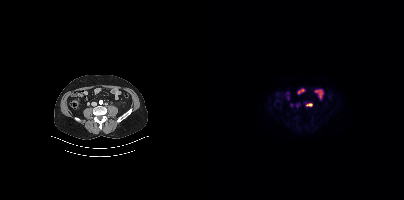
Findings: Coordinates are pixels of the whole 404×200 image, on the PET (right) panel. PSMA-avid tumor lesion bounding box (x0,y0,x1,y1): [306,103,312,106].
- Left: CT. Right: PSMA PET, same axial level, 18F tracer
- acquired on Siemens Biograph mCT Flow 20
- PET matrix 200×200, 4.1 mm in-plane voxel size